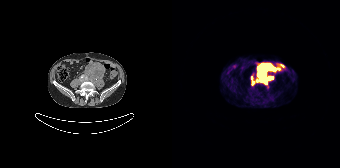
{"modality":"PSMA PET/CT","view":"axial","tracer":"68Ga-PSMA","image_size":[340,168],"boxes_on":"pet_panel","coord_format":"x0,y0,x1,y1","lesion_bboxes":[[256,63,276,83],[267,77,273,79],[251,76,252,80]],"small_foci_centers":[[252,83]]}